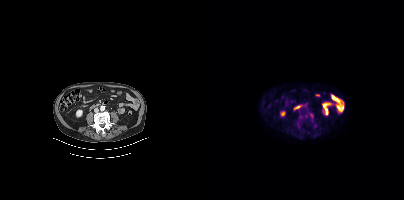
Technique: Two-panel axial: CT | PSMA PET, 18F tracer. PET matrix 200×200, 4.1 mm in-plane voxel size.
Findings: Coordinates are pixels of the whole 404×200 image, on the PET (right) panel. PSMA-avid tumor lesion bounding box (x0, y0)-(x1, y1): (309, 113)-(313, 117).